modality: PSMA PET/CT | tracer: 18F-PSMA | view: axial | PET matrix: 200×200
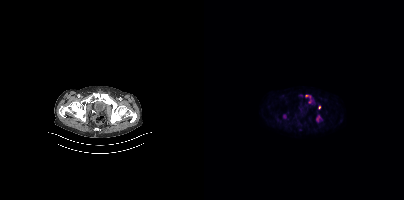
Coordinates are pixels of the whole 404×200 image, on the PET (right) panel. PSMA-avid tumor lesion bounding boxes (x0,y0,x1,y1): [316,115,321,122]; [305,95,310,97]. Small PSMA-avid foci (2 to 4 PET voxels across) near (center x, center y): (319, 107); (309, 101).